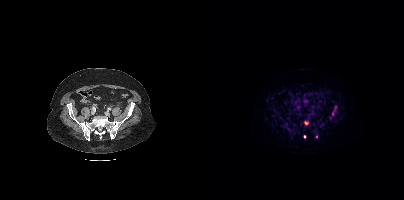
{"modality":"PSMA PET/CT","view":"axial","tracer":"68Ga-PSMA","image_size":[404,200],"boxes_on":"pet_panel","coord_format":"x0,y0,x1,y1","lesion_bboxes":[[332,106,336,115],[304,121,308,124]],"small_foci_centers":[[304,136],[316,136]]}